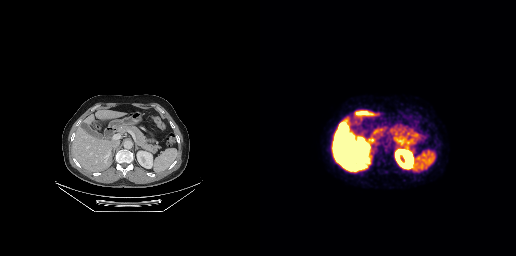
{"modality":"PSMA PET/CT","view":"axial","tracer":"18F-PSMA","image_size":[516,256],"boxes_on":"pet_panel","coord_format":"x0,y0,x1,y1","psma_avid_lesions":false}